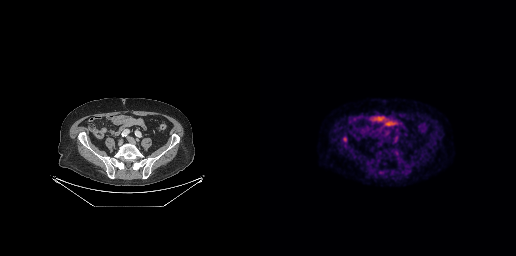
- Two-panel axial: CT | PSMA PET, 18F-PSMA tracer
- slice 99 of 263
- PET matrix 256×256, 2.7 mm in-plane voxel size
Findings: Coordinates are pixels of the whole 516×256 image, on the PET (right) panel. Small PSMA-avid focus (2 to 4 PET voxels across) near (center x, center y): (344, 138).